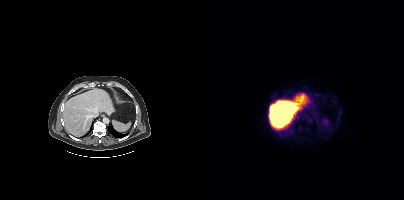
modality: PSMA PET/CT | tracer: 18F-PSMA | view: axial
No PSMA-avid tumor lesions on this slice.